Paired axial CT (left) and PSMA PET (right), [68Ga]Ga-PSMA-11 tracer. Slice position z = -1116 mm.
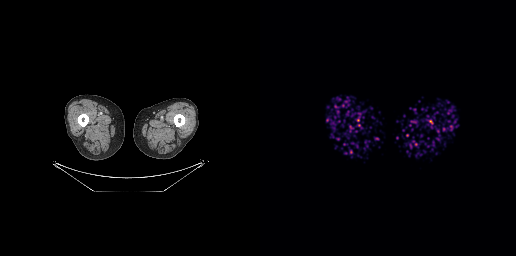
Negative for PSMA-avid disease on this slice.